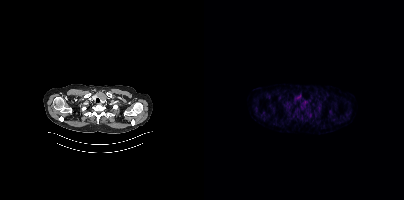
Technique: Two-panel axial: CT | PSMA PET, 18F-PSMA tracer.
Findings: No PSMA-avid tumor lesions on this slice.